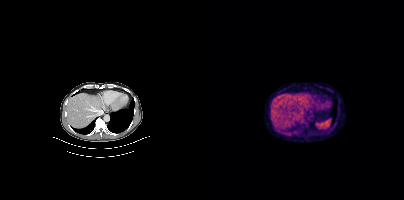
Coordinates are pixels of the whole 404×200 image, on the PET (right) panel. PSMA-avid tumor lesion bounding box (x1, y1, x2, y2): x1=298 y1=115 x2=304 y2=121.